- Left: CT. Right: PSMA PET, same axial level, [18F]PSMA-1007 tracer
- slice position z = -411 mm
- PET matrix 200×200, 4.1 mm in-plane voxel size
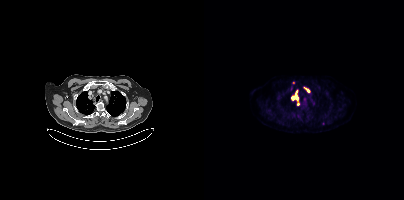
Findings: Coordinates are pixels of the whole 404×200 image, on the PET (right) panel. (showing 4 of 5 foci) PSMA-avid tumor lesion bounding boxes (x0, y0)-(x1, y1): (292, 90)-(298, 99) / (297, 101)-(299, 105). Small PSMA-avid foci (2 to 4 PET voxels across) near (center x, center y): (307, 90) / (293, 82).